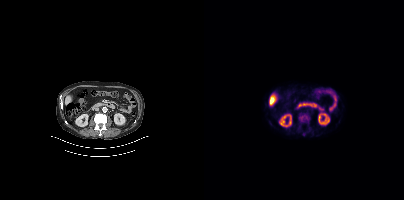
Findings: Coordinates are pixels of the whole 404×200 image, on the PET (right) panel. PSMA-avid tumor lesion bounding box (x1, y1, x2, y2): x1=299 y1=114 x2=309 y2=121.
Technique: Two-panel axial: CT | PSMA PET, [18F]PSMA-1007 tracer. PET matrix 200×200, 4.1 mm in-plane voxel size.